- Paired axial CT (left) and PSMA PET (right), 18F tracer
- acquired on Siemens Biograph mCT Flow 20
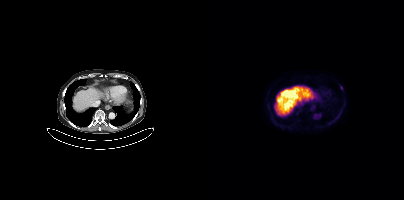
Findings: Coordinates are pixels of the whole 404×200 image, on the PET (right) panel. Small PSMA-avid focus (2 to 4 PET voxels across) near (center x, center y): (341, 87).